modality: PSMA PET/CT | tracer: 18F | view: axial | PET matrix: 200×200 | deidentification: head region blacked out before release
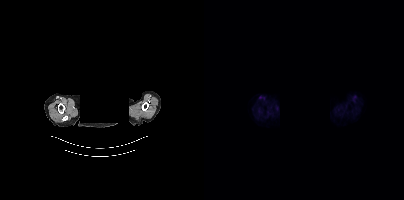
Negative for PSMA-avid disease on this slice.